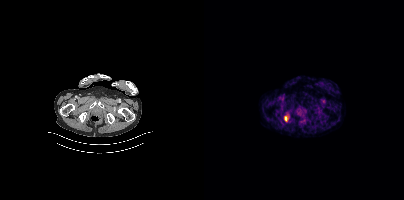
modality: PSMA PET/CT | tracer: [18F]PSMA-1007 | view: axial
Coordinates are pixels of the whole 404×200 image, on the PET (right) panel. PSMA-avid tumor lesion bounding box (x0,y0,x1,y1): [284,116,287,121].